The head region is masked for de-identification. Two-panel axial: CT | PSMA PET, 18F-PSMA tracer. Slice 392 of 431.
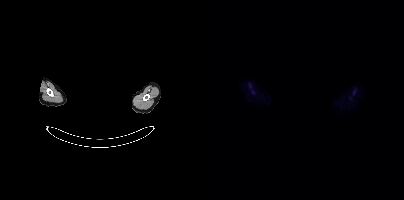
This slice has no annotated PSMA-avid lesion.